Left: CT. Right: PSMA PET, same axial level, 18F-PSMA tracer. Slice 178 of 263.
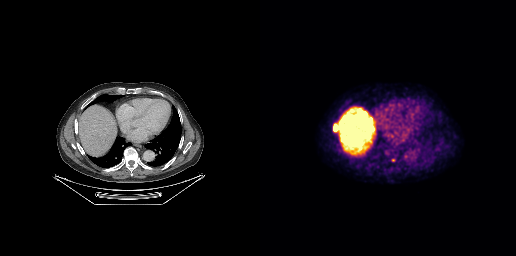
Coordinates are pixels of the whole 516×256 image, on the PET (right) panel. PSMA-avid tumor lesion bounding boxes:
| # | x0 | y0 | x1 | y1 |
|---|---|---|---|---|
| 1 | 333 | 123 | 339 | 132 |
Small PSMA-avid focus (2 to 4 PET voxels across) near (center x, center y): (393, 160).